modality: PSMA PET/CT | tracer: 18F-PSMA | view: axial
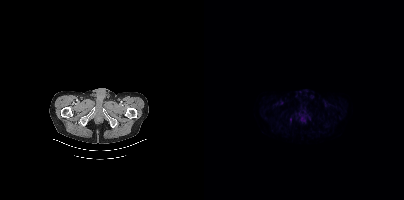
Coordinates are pixels of the whole 404×200 image, on the PET (right) panel. PSMA-avid tumor lesion bounding box (x1, y1, x2, y2): x1=290 y1=117 x2=291 y2=121.